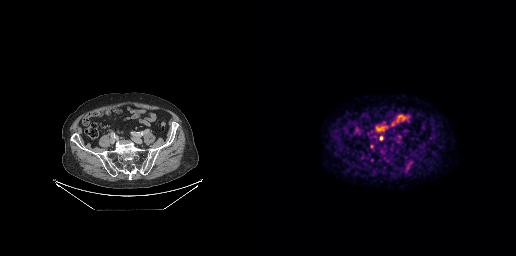
{"modality":"PSMA PET/CT","view":"axial","tracer":"18F","image_size":[516,256],"boxes_on":"pet_panel","coord_format":"x0,y0,x1,y1","lesion_bboxes":[[380,136,383,140]],"small_foci_centers":[[371,146]]}